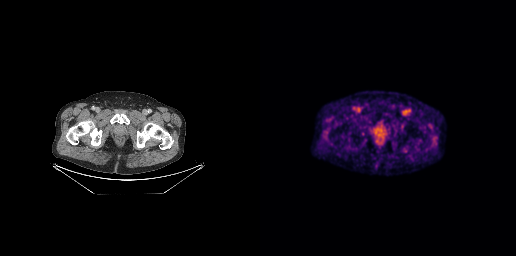
{"image_size":[516,256],"boxes_on":"pet_panel","coord_format":"x0,y0,x1,y1","lesion_bboxes":[],"small_foci_centers":[[381,130]],"modality":"PSMA PET/CT","view":"axial","tracer":"18F-PSMA"}